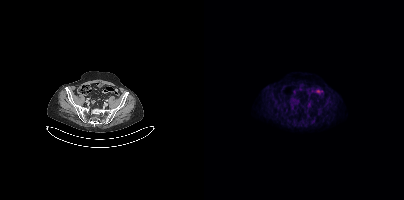
Findings: No tumor lesions annotated on this slice.
- Left: CT. Right: PSMA PET, same axial level, 18F tracer
- PET matrix 200×200, 4.1 mm in-plane voxel size